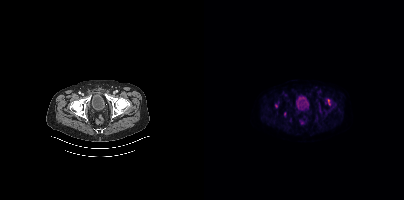
Findings: Coordinates are pixels of the whole 404×200 image, on the PET (right) panel. PSMA-avid tumor lesion bounding box (x0,y0,x1,y1): [328,99,330,104]. Small PSMA-avid foci (2 to 4 PET voxels across) near (center x, center y): (276, 106) (284, 113).
Technique: Two-panel axial: CT | PSMA PET, [18F]PSMA-1007 tracer. slice position z = -1492 mm. PET matrix 200×200, 4.1 mm in-plane voxel size.